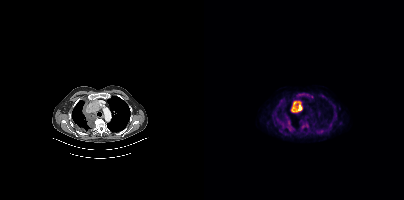
Left: CT. Right: PSMA PET, same axial level, 18F-PSMA tracer. Acquired on Siemens Biograph mCT Flow 20. Slice position z = -1064 mm. PET matrix 200×200, 4.1 mm in-plane voxel size.
Coordinates are pixels of the whole 404×200 image, on the PET (right) panel. PSMA-avid tumor lesion bounding boxes:
| # | x0 | y0 | x1 | y1 |
|---|---|---|---|---|
| 1 | 291 | 101 | 302 | 112 |
| 2 | 281 | 119 | 292 | 130 |
| 3 | 297 | 93 | 305 | 98 |
| 4 | 303 | 122 | 307 | 125 |